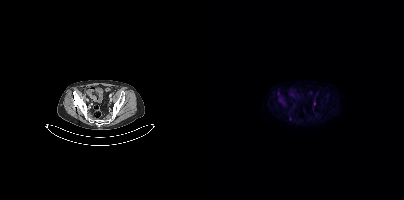
{"modality":"PSMA PET/CT","view":"axial","tracer":"18F","image_size":[404,200],"boxes_on":"pet_panel","coord_format":"x0,y0,x1,y1","lesion_bboxes":[[314,100,315,105]]}